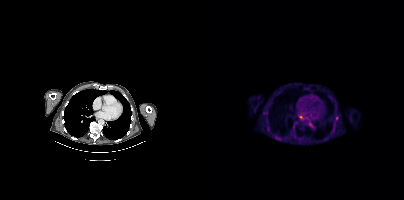
{"modality":"PSMA PET/CT","view":"axial","tracer":"18F","image_size":[404,200],"boxes_on":"pet_panel","coord_format":"x0,y0,x1,y1","lesion_bboxes":[[336,116,338,120]],"small_foci_centers":[[299,142]]}